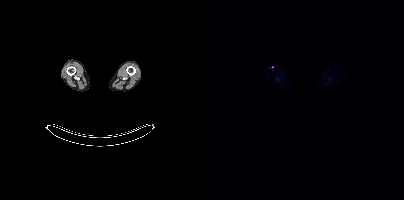
Findings: Only PSMA-avid lesion pieces thinner than 2 PET voxels on this slice (not listed).
Technique: Paired axial CT (left) and PSMA PET (right), 18F tracer. slice 345 of 963. PET matrix 200×200, 4.1 mm in-plane voxel size.